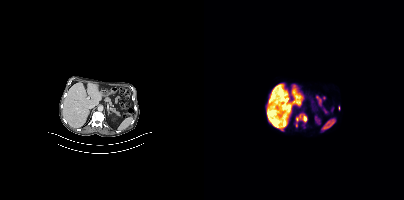
Findings: Coordinates are pixels of the whole 404×200 image, on the PET (right) panel. (showing 2 of 3 foci) PSMA-avid tumor lesion bounding box (x1, y1, x2, y2): x1=296 y1=114 x2=307 y2=121. Small PSMA-avid focus (2 to 4 PET voxels across) near (center x, center y): (296, 125).
Technique: Two-panel axial: CT | PSMA PET, 18F-PSMA tracer. slice position z = -536 mm. PET matrix 200×200, 4.1 mm in-plane voxel size.